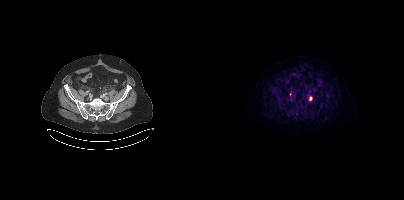
Findings: Coordinates are pixels of the whole 404×200 image, on the PET (right) panel. PSMA-avid tumor lesion bounding box (x0, y0)-(x1, y1): (309, 96)-(312, 101). Small PSMA-avid focus (2 to 4 PET voxels across) near (center x, center y): (311, 112).
- Left: CT. Right: PSMA PET, same axial level, 18F tracer
- slice position z = -629 mm